- Two-panel axial: CT | PSMA PET, 68Ga tracer
- slice 132 of 195
- PET matrix 168×168, 4.1 mm in-plane voxel size
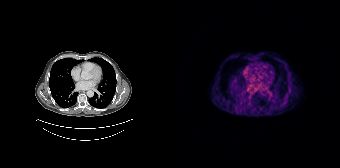
Findings: No PSMA-avid tumor lesions on this slice.